modality: PSMA PET/CT | tracer: 18F-PSMA | view: axial
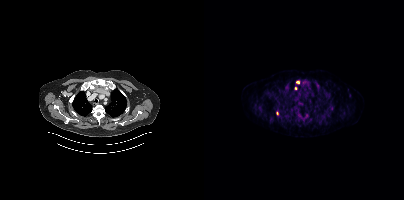
Coordinates are pixels of the whole 404×200 image, on the PET (right) panel. (showing 12 of 14 foci) PSMA-avid tumor lesion bounding boxes (x1, y1, x2, y2): x1=295 y1=112 x2=309 y2=124; x1=325 y1=93 x2=330 y2=99; x1=258 y1=106 x2=262 y2=109; x1=331 y1=105 x2=333 y2=109. Small PSMA-avid foci (2 to 4 PET voxels across) near (center x, center y): (297, 82); (271, 120); (295, 88); (318, 89); (277, 113); (304, 82); (291, 114); (289, 120).